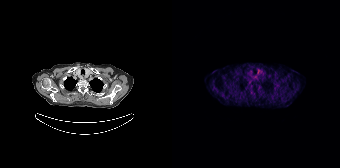
No PSMA-avid tumor lesions on this slice.